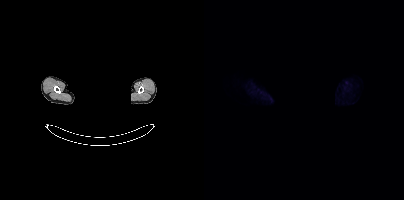
No PSMA-avid tumor lesions on this slice.
modality: PSMA PET/CT | tracer: 18F-PSMA | view: axial | PET matrix: 200×200 | deidentification: rectangular block over head set to black